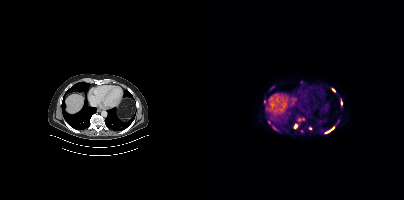
Technique: Left: CT. Right: PSMA PET, same axial level, 18F-PSMA tracer. slice 270 of 444. PET matrix 200×200, 4.1 mm in-plane voxel size.
Findings: Coordinates are pixels of the whole 404×200 image, on the PET (right) panel. PSMA-avid tumor lesion bounding boxes (x1, y1, x2, y2): x1=294 y1=124 x2=297 y2=128 | x1=327 y1=127 x2=334 y2=132. Small PSMA-avid foci (2 to 4 PET voxels across) near (center x, center y): (341, 102) | (333, 90).